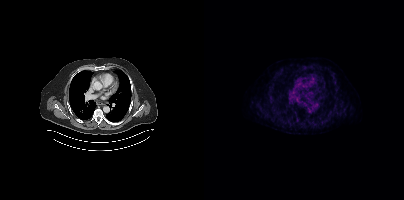
Two-panel axial: CT | PSMA PET, 18F-PSMA tracer. PET matrix 200×200, 4.1 mm in-plane voxel size. No PSMA-avid tumor lesions on this slice.